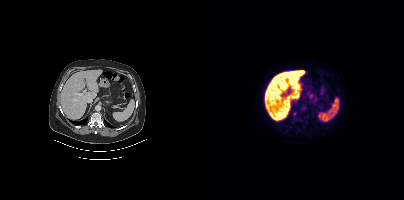
This slice has no annotated PSMA-avid lesion.